Technique: Left: CT. Right: PSMA PET, same axial level, 18F-PSMA tracer. slice 35 of 435. PET matrix 200×200, 4.1 mm in-plane voxel size.
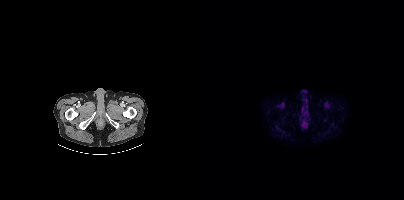
Findings: No tumor lesions annotated on this slice.